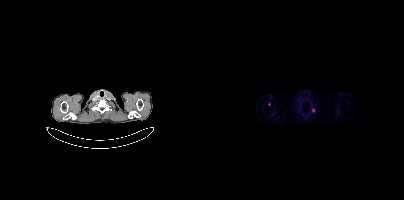
modality: PSMA PET/CT | tracer: 68Ga | view: axial
Coordinates are pixels of the whole 404×200 image, on the PET (right) panel. (showing 1 of 2 foci) Small PSMA-avid focus (2 to 4 PET voxels across) near (center x, center y): (313, 110).